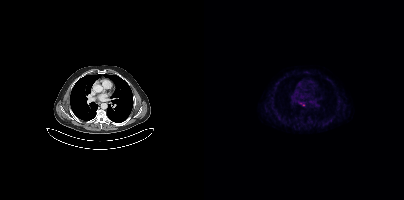
{"modality":"PSMA PET/CT","view":"axial","tracer":"[18F]PSMA-1007","image_size":[404,200],"boxes_on":"pet_panel","coord_format":"x0,y0,x1,y1","lesion_bboxes":[[300,102,305,106]]}